- Left: CT. Right: PSMA PET, same axial level, [68Ga]Ga-PSMA-11 tracer
- acquired on Siemens Biograph mCT Flow 20
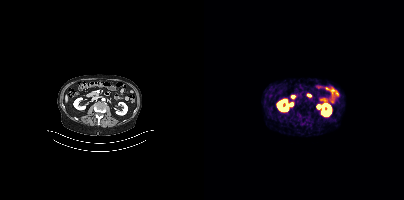
Findings: This slice has no annotated PSMA-avid lesion.